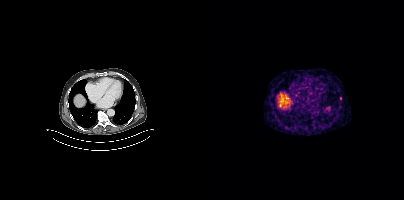
Technique: Left: CT. Right: PSMA PET, same axial level, 68Ga tracer. slice position z = -1169 mm.
Findings: Coordinates are pixels of the whole 404×200 image, on the PET (right) panel. Small PSMA-avid focus (2 to 4 PET voxels across) near (center x, center y): (340, 98).